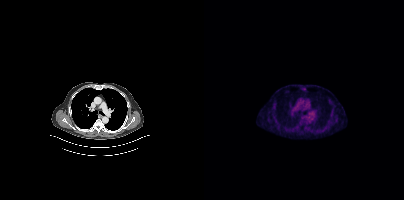
This slice has no annotated PSMA-avid lesion. Paired axial CT (left) and PSMA PET (right), 18F tracer. PET matrix 200×200, 4.1 mm in-plane voxel size.